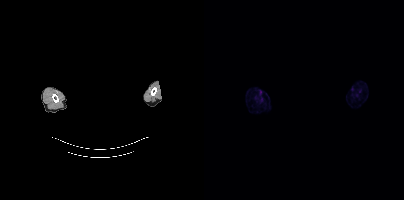
{"modality":"PSMA PET/CT","view":"axial","tracer":"18F-PSMA","image_size":[404,200],"boxes_on":"pet_panel","coord_format":"x0,y0,x1,y1","psma_avid_lesions":false,"deidentification":"facial region redacted"}